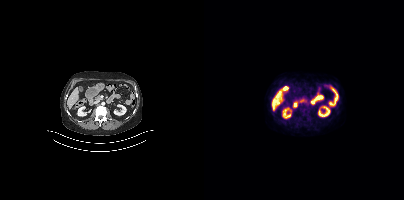
This slice has no annotated PSMA-avid lesion.